- Two-panel axial: CT | PSMA PET, [68Ga]Ga-PSMA-11 tracer
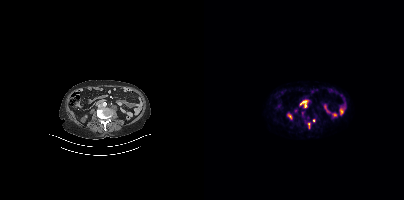
Findings: Coordinates are pixels of the whole 404×200 image, on the PET (right) panel. PSMA-avid tumor lesion bounding boxes (x0,y0,x1,y1): [303,102,307,107], [308,123,310,129], [294,108,297,112]. Small PSMA-avid focus (2 to 4 PET voxels across) near (center x, center y): (313, 120).